modality: PSMA PET/CT | tracer: 18F-PSMA | view: axial | PET matrix: 168×168
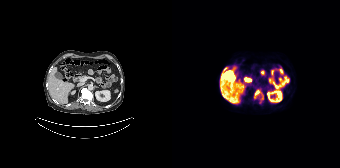
Coordinates are pixels of the whole 340×168 image, on the PET (right) panel. (showing 2 of 3 foci) PSMA-avid tumor lesion bounding box (x0, y0)-(x1, y1): (254, 89)-(263, 99). Small PSMA-avid focus (2 to 4 PET voxels across) near (center x, center y): (231, 98).